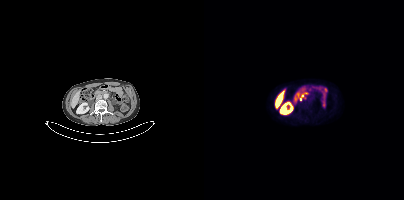
Technique: Two-panel axial: CT | PSMA PET, 18F-PSMA tracer. slice 170 of 448. PET matrix 200×200, 4.1 mm in-plane voxel size.
Findings: Coordinates are pixels of the whole 404×200 image, on the PET (right) panel. Small PSMA-avid foci (2 to 4 PET voxels across) near (center x, center y): (300, 99); (302, 95).